Technique: Two-panel axial: CT | PSMA PET, 18F-PSMA tracer. slice 73 of 435.
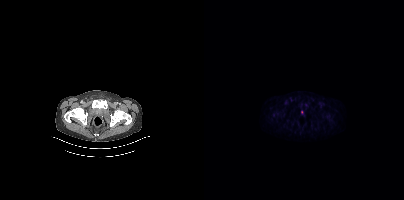
Findings: Coordinates are pixels of the whole 404×200 image, on the PET (right) panel. Small PSMA-avid focus (2 to 4 PET voxels across) near (center x, center y): (301, 111).